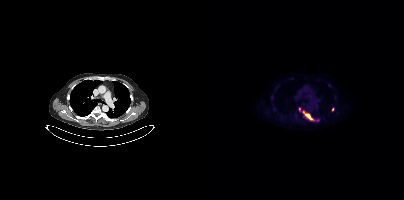
Coordinates are pixels of the whole 404×200 image, on the PET (right) panel. PSMA-avid tumor lesion bounding boxes:
| # | x0 | y0 | x1 | y1 |
|---|---|---|---|---|
| 1 | 299 | 107 | 319 | 121 |
Small PSMA-avid focus (2 to 4 PET voxels across) near (center x, center y): (332, 109).
Left: CT. Right: PSMA PET, same axial level, 18F-PSMA tracer. Acquired on Siemens Biograph mCT Flow 20. Slice 308 of 421. PET matrix 200×200, 4.1 mm in-plane voxel size.